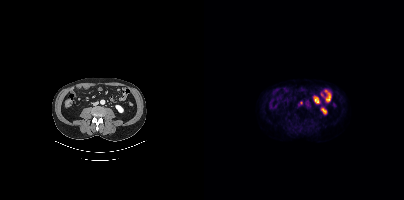
Two-panel axial: CT | PSMA PET, 18F tracer. Slice 167 of 438. Coordinates are pixels of the whole 404×200 image, on the PET (right) panel. Small PSMA-avid focus (2 to 4 PET voxels across) near (center x, center y): (301, 102).